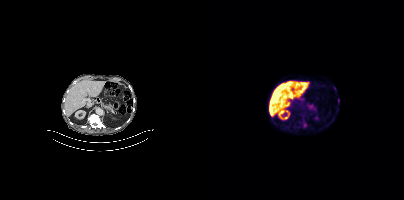
Paired axial CT (left) and PSMA PET (right), 18F tracer. Acquired on Siemens Biograph mCT Flow 20. Slice 190 of 375. PET matrix 200×200, 4.1 mm in-plane voxel size. Coordinates are pixels of the whole 404×200 image, on the PET (right) panel. Small PSMA-avid focus (2 to 4 PET voxels across) near (center x, center y): (338, 100).